Left: CT. Right: PSMA PET, same axial level, 68Ga-PSMA tracer. Acquired on Siemens Biograph mCT Flow 20. PET matrix 200×200, 4.1 mm in-plane voxel size.
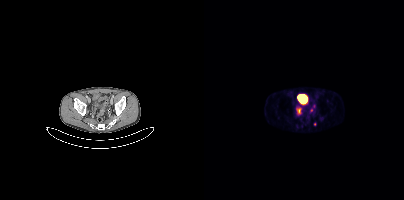
Coordinates are pixels of the whole 404×200 image, on the PET (right) panel. (showing 3 of 4 foci) PSMA-avid tumor lesion bounding box (x0,y0,x1,y1): [296,107,301,114]. Small PSMA-avid foci (2 to 4 PET voxels across) near (center x, center y): (311, 111); (314, 124).